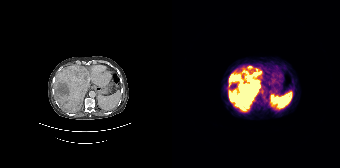
- Left: CT. Right: PSMA PET, same axial level, 68Ga-PSMA tracer
- slice 122 of 195
Findings: Coordinates are pixels of the whole 340×168 image, on the PET (right) panel. (showing 2 of 3 foci) PSMA-avid tumor lesion bounding boxes (x0,y0,x1,y1): [228,68,261,111] [248,66,252,69].